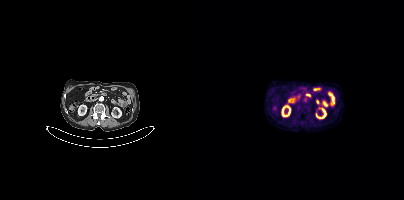
Paired axial CT (left) and PSMA PET (right), 18F tracer. Negative for PSMA-avid disease on this slice.